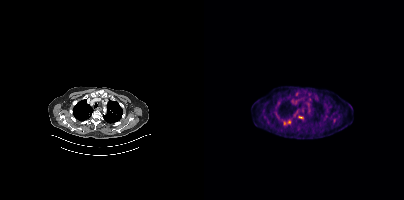
Technique: Two-panel axial: CT | PSMA PET, 18F tracer. slice position z = -1076 mm.
Findings: Coordinates are pixels of the whole 404×200 image, on the PET (right) panel. PSMA-avid tumor lesion bounding box (x1, y1, x2, y2): x1=298 y1=116 x2=303 y2=118. Small PSMA-avid foci (2 to 4 PET voxels across) near (center x, center y): (289, 121); (284, 122).